Technique: Paired axial CT (left) and PSMA PET (right), 18F tracer. slice position z = -1033 mm.
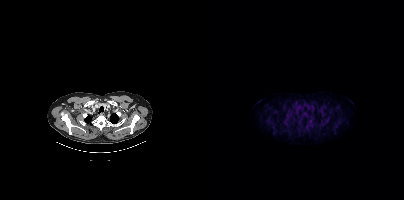
Findings: Negative for PSMA-avid disease on this slice.